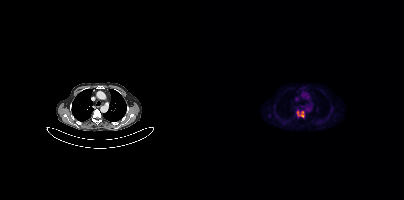
Coordinates are pixels of the whole 404×200 image, on the PET (right) panel. PSMA-avid tumor lesion bounding box (x0, y0)-(x1, y1): (297, 111)-(304, 117).